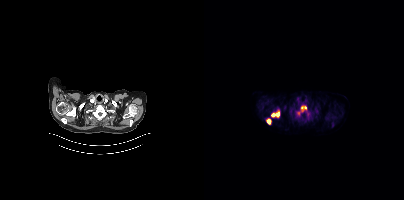
{"modality":"PSMA PET/CT","view":"axial","tracer":"18F-PSMA","image_size":[404,200],"boxes_on":"pet_panel","coord_format":"x0,y0,x1,y1","partial":true,"lesion_bboxes":[[301,106,309,117],[271,110,279,116],[267,119,270,124]],"small_foci_centers":[[298,113]]}